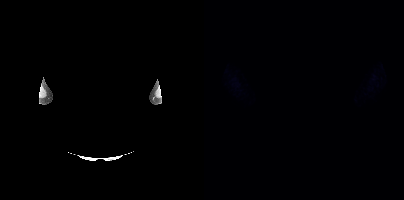
- the face region was removed for patient privacy by blanking a rectangle over the head
- Paired axial CT (left) and PSMA PET (right), 18F-PSMA tracer
- slice 403 of 417
- PET matrix 200×200, 4.1 mm in-plane voxel size
Findings: No tumor lesions annotated on this slice.